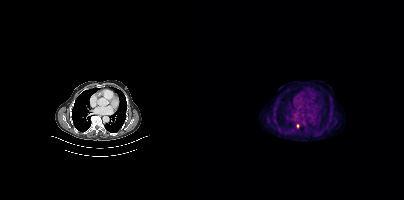
Technique: Left: CT. Right: PSMA PET, same axial level, 18F tracer. PET matrix 200×200, 4.1 mm in-plane voxel size.
Findings: Coordinates are pixels of the whole 404×200 image, on the PET (right) panel. PSMA-avid tumor lesion bounding box (x1, y1, x2, y2): x1=296 y1=124 x2=299 y2=128.